Facial anatomy redacted by setting a rectangular region of the head to black.
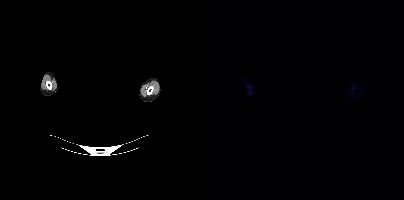
No PSMA-avid tumor lesions on this slice.